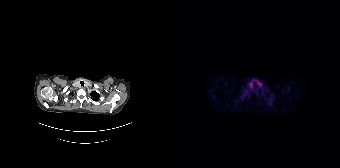
{"image_size":[340,168],"boxes_on":"pet_panel","coord_format":"x0,y0,x1,y1","lesion_bboxes":[],"small_foci_centers":[[246,91]],"modality":"PSMA PET/CT","view":"axial","tracer":"18F-PSMA"}